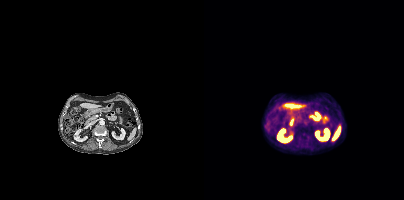
No tumor lesions annotated on this slice.